An anonymization step blacked out a rectangle over the head in this scan.
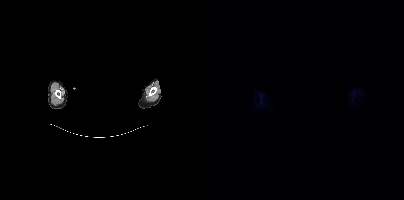
Negative for PSMA-avid disease on this slice.